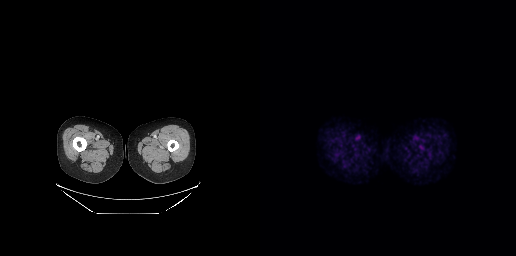
modality: PSMA PET/CT | tracer: [18F]PSMA-1007 | view: axial
This slice has no annotated PSMA-avid lesion.